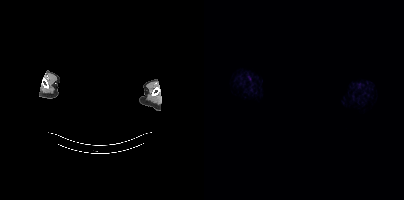
{"modality":"PSMA PET/CT","view":"axial","tracer":"18F","image_size":[404,200],"boxes_on":"pet_panel","coord_format":"x0,y0,x1,y1","deidentification":"face masked with black rectangle","psma_avid_lesions":false}